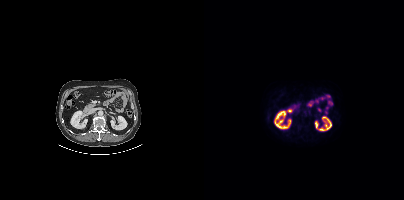
Paired axial CT (left) and PSMA PET (right), [18F]PSMA-1007 tracer. Acquired on Siemens Biograph mCT Flow 20. Slice 184 of 423. Coordinates are pixels of the whole 404×200 image, on the PET (right) panel. Small PSMA-avid focus (2 to 4 PET voxels across) near (center x, center y): (309, 113).